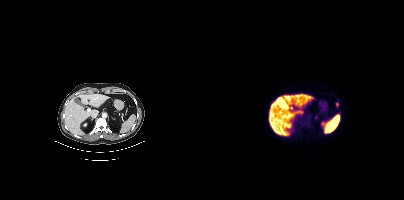
Findings: Coordinates are pixels of the whole 404×200 image, on the PET (right) panel. (showing 1 of 2 foci) Small PSMA-avid focus (2 to 4 PET voxels across) near (center x, center y): (336, 104).
Technique: Two-panel axial: CT | PSMA PET, 18F-PSMA tracer. acquired on Siemens Biograph mCT Flow 20. PET matrix 200×200, 4.1 mm in-plane voxel size.